Left: CT. Right: PSMA PET, same axial level, 18F tracer. PET matrix 200×200, 4.1 mm in-plane voxel size.
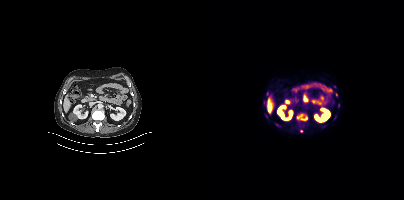
Coordinates are pixels of the whole 404×200 image, on the PET (right) panel. (showing 4 of 5 foci) PSMA-avid tumor lesion bounding boxes (x0,y0,x1,y1): [300,117,307,120]; [297,114,302,118]. Small PSMA-avid foci (2 to 4 PET voxels across) near (center x, center y): (336, 94); (301, 130).